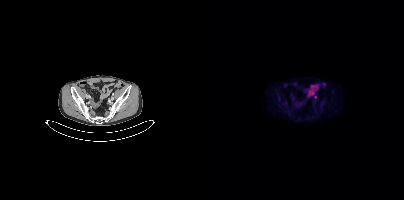
Coordinates are pixels of the whole 404×200 image, on the PET (right) panel. Small PSMA-avid focus (2 to 4 PET voxels across) near (center x, center y): (315, 96).
modality: PSMA PET/CT | tracer: [18F]PSMA-1007 | view: axial | PET matrix: 200×200